The head region is masked for de-identification. Left: CT. Right: PSMA PET, same axial level, [18F]PSMA-1007 tracer.
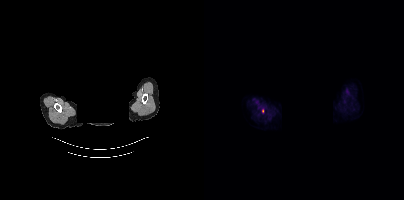
Coordinates are pixels of the whole 404×200 image, on the PET (right) panel. Small PSMA-avid focus (2 to 4 PET voxels across) near (center x, center y): (262, 110).